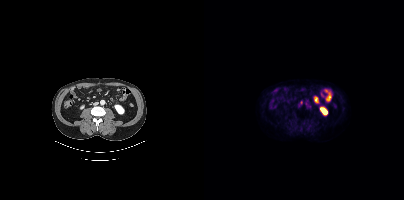
{"image_size":[404,200],"boxes_on":"pet_panel","coord_format":"x0,y0,x1,y1","lesion_bboxes":[],"small_foci_centers":[[301,102]],"modality":"PSMA PET/CT","view":"axial","tracer":"18F"}